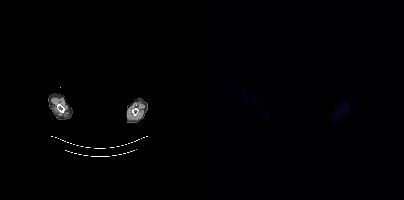
The face region was removed for patient privacy by blanking a rectangle over the head. Left: CT. Right: PSMA PET, same axial level, 18F tracer. Acquired on Siemens Biograph mCT Flow 20. Slice position z = -1118 mm. No PSMA-avid tumor lesions on this slice.